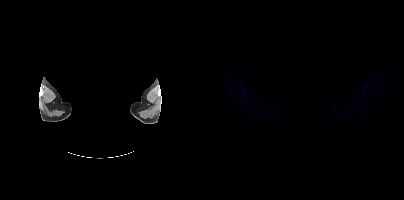
Paired axial CT (left) and PSMA PET (right), 18F-PSMA tracer. Slice 383 of 417. The head region is masked for de-identification. No tumor lesions annotated on this slice.